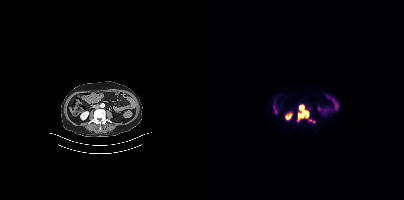
- Left: CT. Right: PSMA PET, same axial level, [18F]PSMA-1007 tracer
- acquired on Siemens Biograph mCT Flow 20
Findings: Coordinates are pixels of the whole 404×200 image, on the PET (right) panel. (showing 1 of 2 foci) PSMA-avid tumor lesion bounding box (x0, y0)-(x1, y1): (298, 105)-(308, 119).